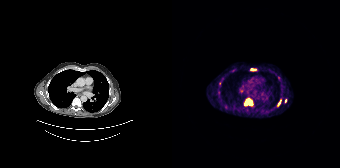
Coordinates are pixels of the whole 340×168 image, on the PET (right) panel. PSMA-avid tumor lesion bounding boxes (x1, y1, x2, y2): x1=244 y1=99 x2=252 y2=105; x1=251 y1=68 x2=255 y2=70; x1=278 y1=100 x2=281 y2=105. Small PSMA-avid foci (2 to 4 PET voxels across) near (center x, center y): (285, 100); (219, 83); (233, 70).